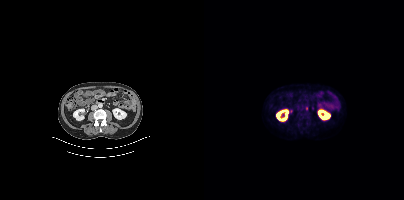
Technique: Two-panel axial: CT | PSMA PET, 18F-PSMA tracer. slice position z = -1326 mm. PET matrix 200×200, 4.1 mm in-plane voxel size.
Findings: Coordinates are pixels of the whole 404×200 image, on the PET (right) panel. Small PSMA-avid focus (2 to 4 PET voxels across) near (center x, center y): (306, 108).